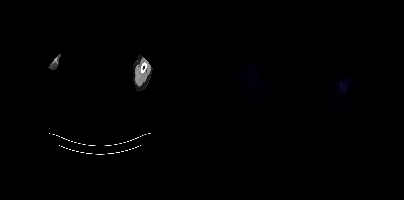
Two-panel axial: CT | PSMA PET, 18F tracer. Acquired on Siemens Biograph mCT Flow 20. Slice position z = -879 mm. PET matrix 200×200, 4.1 mm in-plane voxel size. An anonymization step blacked out a rectangle over the head in this scan. No PSMA-avid tumor lesions on this slice.